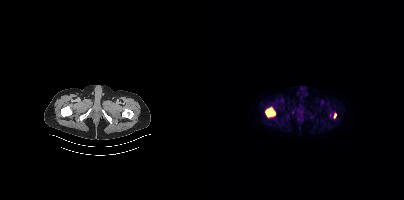
Findings: Coordinates are pixels of the whole 404×200 image, on the PET (right) panel. PSMA-avid tumor lesion bounding box (x1, y1, x2, y2): x1=265 y1=108 x2=275 y2=116. Small PSMA-avid focus (2 to 4 PET voxels across) near (center x, center y): (335, 115).
- Left: CT. Right: PSMA PET, same axial level, 18F-PSMA tracer